Two-panel axial: CT | PSMA PET, 18F tracer. Acquired on Siemens Biograph mCT Flow 20. PET matrix 200×200, 4.1 mm in-plane voxel size.
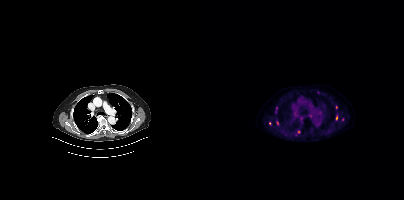
Coordinates are pixels of the whole 404×200 image, on the PET (right) panel. PSMA-avid tumor lesion bounding box (x0, y0)-(x1, y1): (275, 107)-(277, 113). Small PSMA-avid foci (2 to 4 PET voxels across) near (center x, center y): (295, 134) | (342, 119) | (269, 123) | (336, 118) | (277, 123) | (298, 131) | (336, 106).